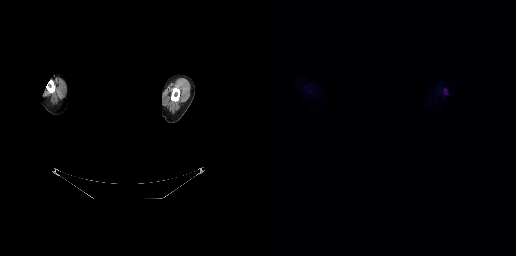
Findings: Negative for PSMA-avid disease on this slice.
Technique: Left: CT. Right: PSMA PET, same axial level, 18F-PSMA tracer.
Note: A rectangular block over the head has been blanked out for de-identification.